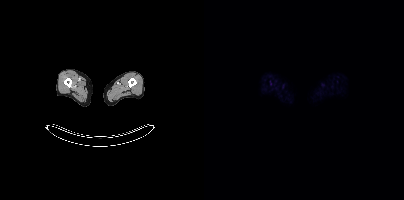
Technique: Two-panel axial: CT | PSMA PET, [18F]PSMA-1007 tracer. slice position z = -1151 mm. PET matrix 200×200, 4.1 mm in-plane voxel size.
Findings: No PSMA-avid tumor lesions on this slice.